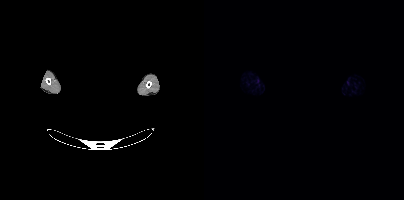
Technique: Left: CT. Right: PSMA PET, same axial level, 18F tracer. acquired on Siemens Biograph mCT Flow 20.
Note: Head region blanked for anonymization (face removed).
Findings: Negative for PSMA-avid disease on this slice.